Left: CT. Right: PSMA PET, same axial level, 18F tracer. Acquired on Siemens Biograph mCT Flow 20.
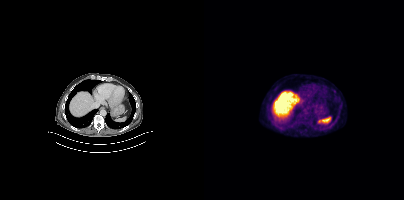
Coordinates are pixels of the whole 404×200 image, on the PET (right) panel. Small PSMA-avid focus (2 to 4 PET voxels across) near (center x, center y): (334, 91).